modality: PSMA PET/CT | tracer: [18F]PSMA-1007 | view: axial | PET matrix: 200×200
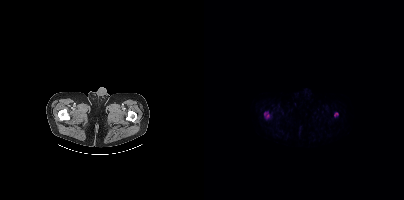
Coordinates are pixels of the whole 404×200 image, on the PET (right) panel. PSMA-avid tumor lesion bounding boxes (x0, y0)-(x1, y1): (266, 114)-(269, 118) | (334, 113)-(338, 116).